Two-panel axial: CT | PSMA PET, [18F]PSMA-1007 tracer. Acquired on Siemens Biograph mCT Flow 20. Slice position z = -1604 mm.
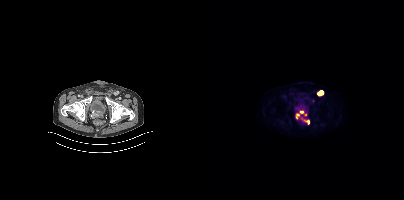
Coordinates are pixels of the whole 404×200 image, on the PET (right) panel. PSMA-avid tumor lesion bounding boxes (x1, y1, x2, y2): x1=296 y1=110 x2=306 y2=119 / x1=317 y1=90 x2=323 y2=95 / x1=301 y1=118 x2=309 y2=124.